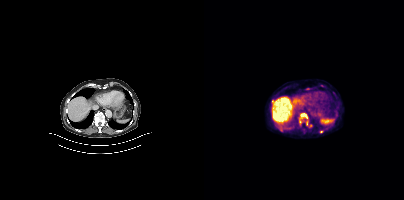
Two-panel axial: CT | PSMA PET, 18F tracer. Slice 232 of 407. PET matrix 200×200, 4.1 mm in-plane voxel size. Coordinates are pixels of the whole 404×200 image, on the PET (right) panel. (showing 8 of 9 foci) PSMA-avid tumor lesion bounding boxes (x0, y0)-(x1, y1): (301, 113)-(307, 118); (299, 118)-(302, 123); (306, 121)-(307, 125). Small PSMA-avid foci (2 to 4 PET voxels across) near (center x, center y): (332, 120); (321, 131); (321, 85); (307, 88); (272, 100).